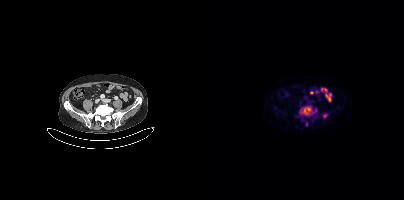
- Left: CT. Right: PSMA PET, same axial level, 18F-PSMA tracer
- slice position z = -902 mm
- PET matrix 200×200, 4.1 mm in-plane voxel size
Findings: Coordinates are pixels of the whole 404×200 image, on the PET (right) panel. PSMA-avid tumor lesion bounding boxes (x1, y1, x2, y2): x1=300 y1=106 x2=313 y2=115 | x1=323 y1=113 x2=327 y2=117. Small PSMA-avid foci (2 to 4 PET voxels across) near (center x, center y): (306, 124) | (315, 110).